Two-panel axial: CT | PSMA PET, 68Ga tracer. Slice position z = -658 mm. PET matrix 256×256, 2.7 mm in-plane voxel size.
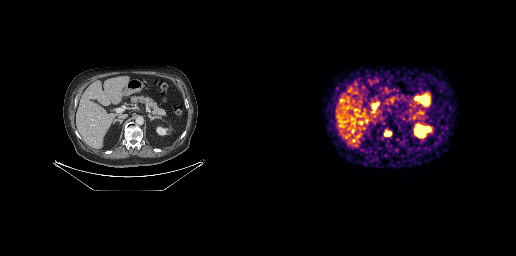
Coordinates are pixels of the whole 516×256 image, on the PET (right) panel. PSMA-avid tumor lesion bounding boxes:
| # | x0 | y0 | x1 | y1 |
|---|---|---|---|---|
| 1 | 385 | 132 | 390 | 135 |